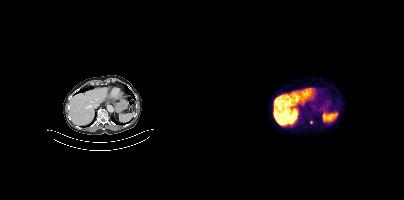
Findings: Coordinates are pixels of the whole 404×200 image, on the PET (right) panel. Small PSMA-avid focus (2 to 4 PET voxels across) near (center x, center y): (311, 122).
- Paired axial CT (left) and PSMA PET (right), 18F tracer